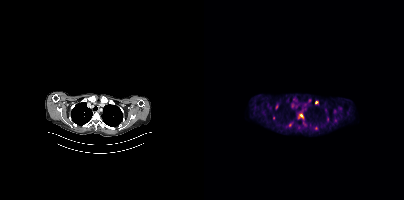
Coordinates are pixels of the whole 404×200 image, on the PET (right) panel. (showing 5 of 7 foci) PSMA-avid tumor lesion bounding box (x0,y0,x1,y1): [298,114,303,118]. Small PSMA-avid foci (2 to 4 PET voxels across) near (center x, center y): (316, 102), (316, 128), (276, 107), (273, 117). Two-panel axial: CT | PSMA PET, [18F]PSMA-1007 tracer.